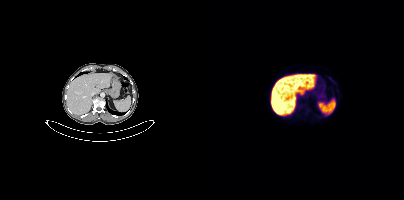
Paired axial CT (left) and PSMA PET (right), 18F-PSMA tracer. Acquired on Siemens Biograph mCT Flow 20. Slice position z = -644 mm. This slice has no annotated PSMA-avid lesion.